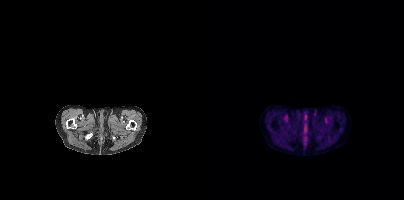
{"image_size":[404,200],"boxes_on":"pet_panel","coord_format":"x0,y0,x1,y1","psma_avid_lesions":false,"modality":"PSMA PET/CT","view":"axial","tracer":"18F-PSMA"}